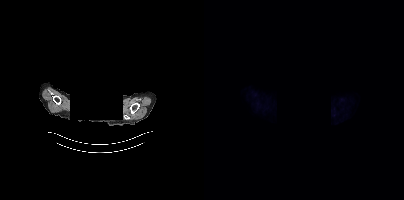
Negative for PSMA-avid disease on this slice. Paired axial CT (left) and PSMA PET (right), 18F tracer. Acquired on Siemens Biograph mCT Flow 20. Slice position z = -426 mm. Face de-identified by blanking a block of the head.